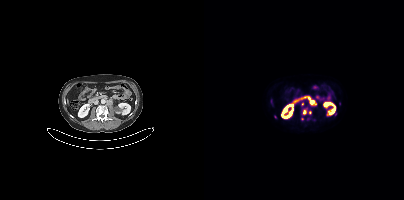
Findings: Coordinates are pixels of the whole 404×200 image, on the PET (right) panel. (showing 4 of 6 foci) PSMA-avid tumor lesion bounding box (x1, y1, x2, y2): x1=310 y1=101 x2=315 y2=104. Small PSMA-avid foci (2 to 4 PET voxels across) near (center x, center y): (304, 111); (302, 118); (302, 104).
Technique: Two-panel axial: CT | PSMA PET, [18F]PSMA-1007 tracer. PET matrix 200×200, 4.1 mm in-plane voxel size.